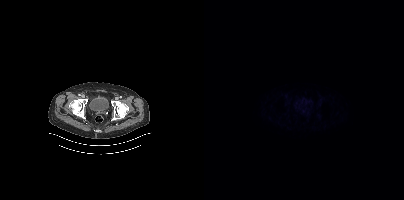
{"image_size":[404,200],"boxes_on":"pet_panel","coord_format":"x0,y0,x1,y1","psma_avid_lesions":false,"modality":"PSMA PET/CT","view":"axial","tracer":"18F"}